The face region was removed for patient privacy by blanking a rectangle over the head.
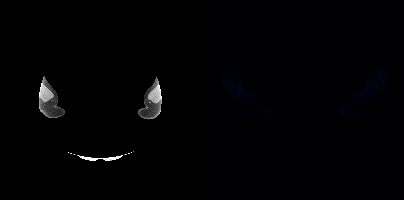
No PSMA-avid tumor lesions on this slice.